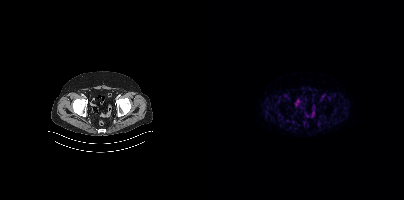
- Two-panel axial: CT | PSMA PET, 18F tracer
- acquired on Siemens Biograph mCT Flow 20
- PET matrix 200×200, 4.1 mm in-plane voxel size
Findings: This slice has no annotated PSMA-avid lesion.